Left: CT. Right: PSMA PET, same axial level, 68Ga-PSMA tracer. Slice position z = -392 mm.
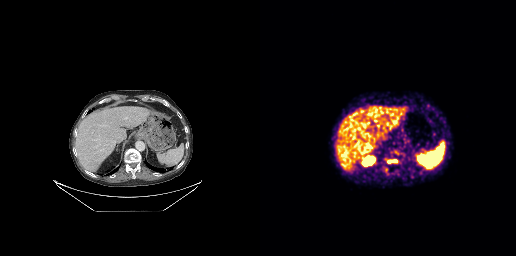
Coordinates are pixels of the whole 516×256 image, on the PET (right) panel. Small PSMA-avid foci (2 to 4 PET voxels across) near (center x, center y): (389, 161); (395, 160); (396, 152).